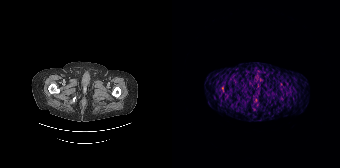
Left: CT. Right: PSMA PET, same axial level, 68Ga tracer. Slice 9 of 165. Negative for PSMA-avid disease on this slice.